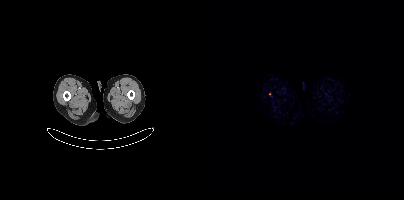
Findings: Coordinates are pixels of the whole 404×200 image, on the PET (right) panel. Small PSMA-avid focus (2 to 4 PET voxels across) near (center x, center y): (269, 93).
Technique: Two-panel axial: CT | PSMA PET, 18F-PSMA tracer. acquired on Siemens Biograph mCT Flow 20. PET matrix 200×200, 4.1 mm in-plane voxel size.